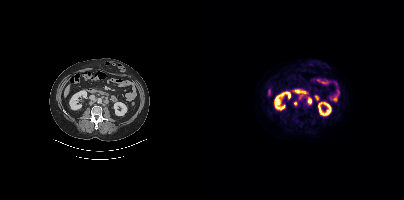
{"modality":"PSMA PET/CT","view":"axial","tracer":"18F-PSMA","image_size":[404,200],"boxes_on":"pet_panel","coord_format":"x0,y0,x1,y1","lesion_bboxes":[[304,95,311,104]],"small_foci_centers":[[295,103],[299,97]]}